Technique: Two-panel axial: CT | PSMA PET, [18F]PSMA-1007 tracer. slice position z = -846 mm. PET matrix 168×168, 4.1 mm in-plane voxel size.
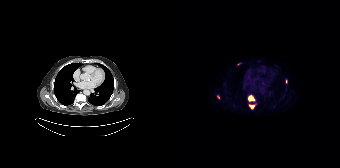
Findings: Coordinates are pixels of the whole 340×168 image, on the PET (right) panel. (showing 4 of 5 foci) PSMA-avid tumor lesion bounding boxes (x0,y0,x1,y1): [248,95,255,101]; [249,104,256,109]. Small PSMA-avid foci (2 to 4 PET voxels across) near (center x, center y): (218, 96); (286, 81).